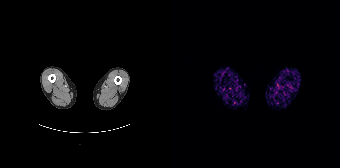
- Left: CT. Right: PSMA PET, same axial level, 68Ga tracer
- acquired on Siemens Biograph 64-4R TruePoint
- slice 3 of 195
Findings: No PSMA-avid tumor lesions on this slice.